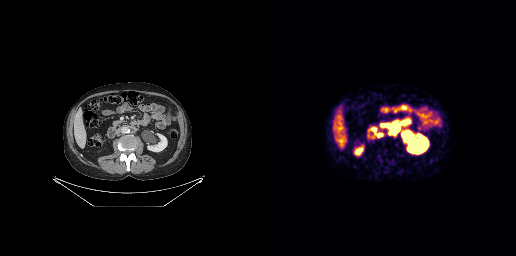
modality: PSMA PET/CT | tracer: 68Ga | view: axial | PET matrix: 256×256
Coordinates are pixels of the whole 516×256 image, on the PET (right) panel. PSMA-avid tumor lesion bounding boxes (x1, y1, x2, y2): x1=388 y1=125 x2=399 y2=134 / x1=375 y1=133 x2=382 y2=137.